Face de-identified by blanking a block of the head.
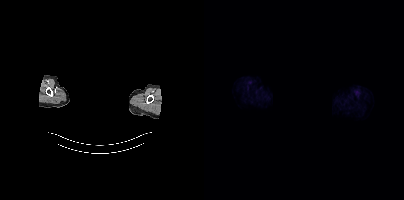
This slice has no annotated PSMA-avid lesion.